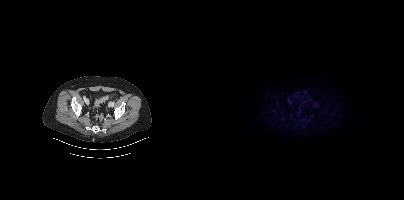
{"modality":"PSMA PET/CT","view":"axial","tracer":"18F","image_size":[404,200],"boxes_on":"pet_panel","coord_format":"x0,y0,x1,y1","psma_avid_lesions":false}